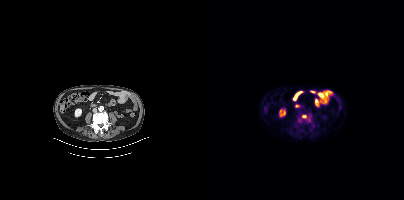
{"modality":"PSMA PET/CT","view":"axial","tracer":"18F-PSMA","image_size":[404,200],"boxes_on":"pet_panel","coord_format":"x0,y0,x1,y1","lesion_bboxes":[],"small_foci_centers":[[304,116]]}